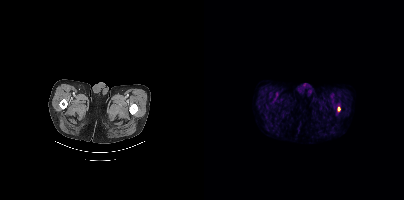
Coordinates are pixels of the whole 404×200 image, on the PET (right) panel. PSMA-avid tumor lesion bounding box (x0, y0)-(x1, y1): (338, 107)-(339, 111). Paired axial CT (left) and PSMA PET (right), 18F tracer. Slice position z = -518 mm. PET matrix 200×200, 4.1 mm in-plane voxel size.